Paired axial CT (left) and PSMA PET (right), 68Ga tracer. Acquired on Siemens Biograph 64-4R TruePoint. Slice position z = -1550 mm. PET matrix 168×168, 4.1 mm in-plane voxel size.
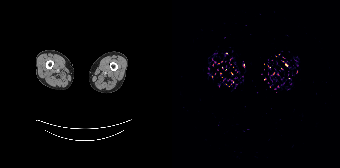
Negative for PSMA-avid disease on this slice.